modality: PSMA PET/CT | tracer: 18F | view: axial
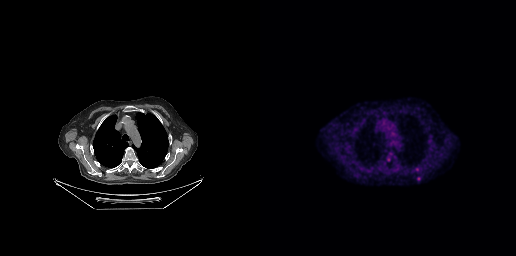
Negative for PSMA-avid disease on this slice.